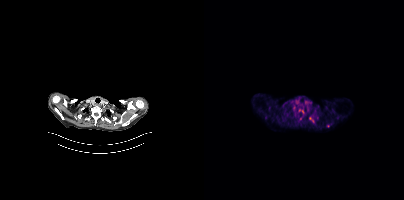
Findings: Coordinates are pixels of the whole 404×200 image, on the PET (right) panel. PSMA-avid tumor lesion bounding box (x0, y0)-(x1, y1): (309, 117)-(314, 121). Small PSMA-avid focus (2 to 4 PET voxels across) near (center x, center y): (328, 125).
Technique: Two-panel axial: CT | PSMA PET, 18F tracer.